A rectangular block over the head has been blanked out for de-identification. Two-panel axial: CT | PSMA PET, 18F tracer. Acquired on Siemens Biograph mCT Flow 20.
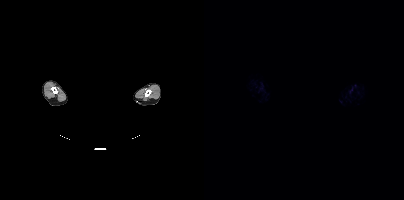
This slice has no annotated PSMA-avid lesion.